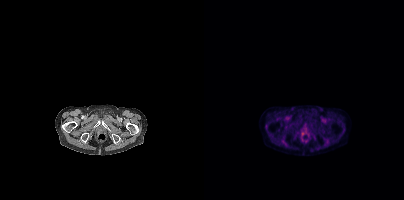
Only PSMA-avid lesion pieces thinner than 2 PET voxels on this slice (not listed).